Technique: Two-panel axial: CT | PSMA PET, [18F]PSMA-1007 tracer. PET matrix 200×200, 4.1 mm in-plane voxel size.
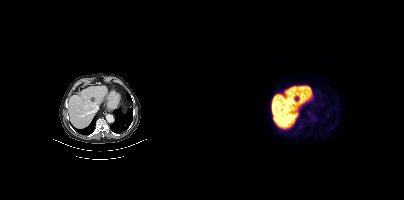
Findings: No PSMA-avid tumor lesions on this slice.